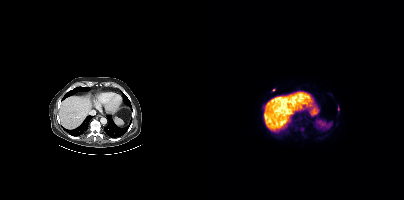
{"image_size":[404,200],"boxes_on":"pet_panel","coord_format":"x0,y0,x1,y1","lesion_bboxes":[[338,106,339,110]],"small_foci_centers":[[302,129],[273,90]],"modality":"PSMA PET/CT","view":"axial","tracer":"18F-PSMA"}